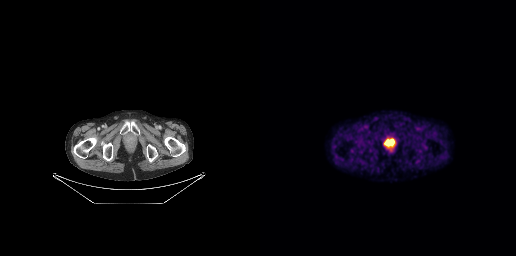
{"modality":"PSMA PET/CT","view":"axial","tracer":"18F","image_size":[516,256],"boxes_on":"pet_panel","coord_format":"x0,y0,x1,y1","lesion_bboxes":[[385,139,393,145]]}